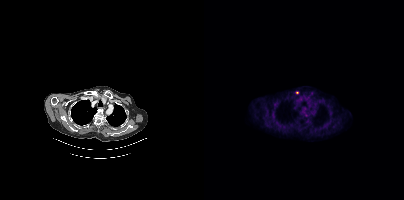
Coordinates are pixels of the whole 404×200 image, on the PET (right) panel. Small PSMA-avid focus (2 to 4 PET voxels across) near (center x, center y): (297, 92). Paired axial CT (left) and PSMA PET (right), [18F]PSMA-1007 tracer. Acquired on Siemens Biograph mCT Flow 20. Slice 330 of 411.